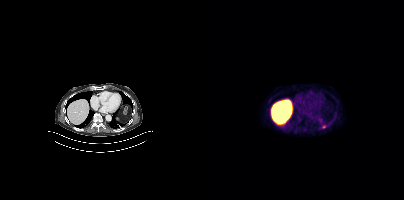
Findings: Coordinates are pixels of the whole 404×200 image, on the PET (right) panel. PSMA-avid tumor lesion bounding box (x0, y0)-(x1, y1): (322, 125)-(326, 128).
Technique: Left: CT. Right: PSMA PET, same axial level, 18F tracer. acquired on Siemens Biograph mCT Flow 20. slice position z = -596 mm.